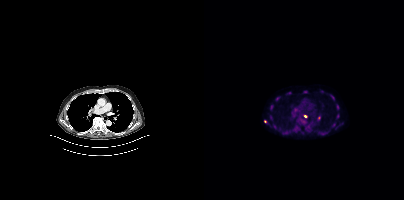
Two-panel axial: CT | PSMA PET, 18F tracer. Acquired on Siemens Biograph mCT Flow 20. Slice 271 of 401.
Coordinates are pixels of the whole 404×200 image, on the PET (right) panel. PSMA-avid tumor lesion bounding boxes (partial; 1 more focus not listed):
| # | x0 | y0 | x1 | y1 |
|---|---|---|---|---|
| 1 | 336 | 104 | 339 | 109 |
| 2 | 330 | 94 | 334 | 99 |
| 3 | 303 | 90 | 307 | 93 |
| 4 | 287 | 92 | 291 | 94 |
| 5 | 337 | 114 | 339 | 118 |
| 6 | 271 | 105 | 272 | 109 |
Small PSMA-avid foci (2 to 4 PET voxels across) near (center x, center y): (265, 121); (277, 98); (305, 116); (274, 127).